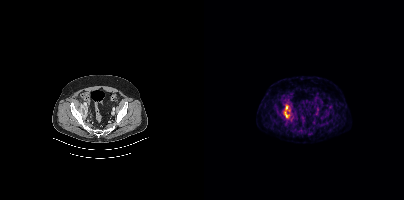
Findings: Coordinates are pixels of the whole 404×200 image, on the PET (right) panel. PSMA-avid tumor lesion bounding box (x1, y1, x2, y2): x1=283 y1=104 x2=290 y2=118.
Technique: Paired axial CT (left) and PSMA PET (right), [18F]PSMA-1007 tracer. slice 135 of 454.